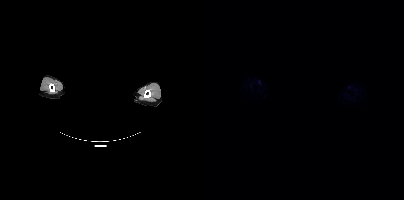
Findings: No tumor lesions annotated on this slice.
- Left: CT. Right: PSMA PET, same axial level, 18F tracer
- PET matrix 200×200, 4.1 mm in-plane voxel size
- de-identified by setting a box covering the face to black before release